Technique: Left: CT. Right: PSMA PET, same axial level, 18F tracer. acquired on Siemens Biograph mCT Flow 20. slice position z = -230 mm. PET matrix 200×200, 4.1 mm in-plane voxel size.
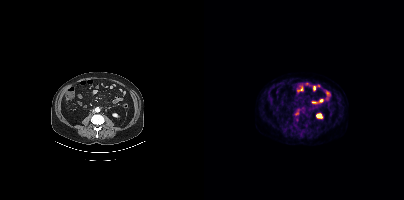
Findings: Coordinates are pixels of the whole 404×200 image, on the PET (right) panel. (showing 1 of 2 foci) Small PSMA-avid focus (2 to 4 PET voxels across) near (center x, center y): (297, 113).